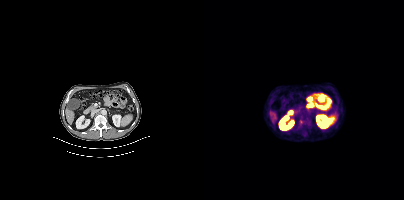
Technique: Two-panel axial: CT | PSMA PET, 18F tracer. slice position z = -260 mm.
Findings: Coordinates are pixels of the whole 404×200 image, on the PET (right) panel. PSMA-avid tumor lesion bounding boxes (x0,y0,x1,y1): [300,117,309,126]; [302,133,307,137].